Technique: Left: CT. Right: PSMA PET, same axial level, [18F]PSMA-1007 tracer. PET matrix 256×256, 2.7 mm in-plane voxel size.
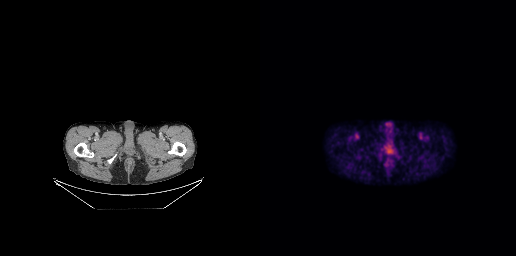
Findings: Coordinates are pixels of the whole 516×256 image, on the PET (right) panel. PSMA-avid tumor lesion bounding box (x1, y1, x2, y2): x1=386 y1=156 x2=392 y2=162.